Left: CT. Right: PSMA PET, same axial level, 18F-PSMA tracer. Acquired on Siemens Biograph mCT Flow 20.
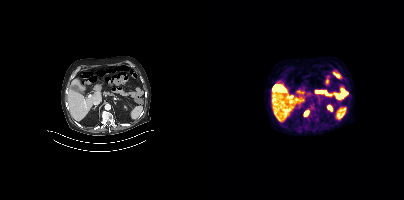
Coordinates are pixels of the whole 404×200 image, on the PET (right) panel. PSMA-avid tumor lesion bounding boxes:
| # | x0 | y0 | x1 | y1 |
|---|---|---|---|---|
| 1 | 304 | 110 | 308 | 116 |